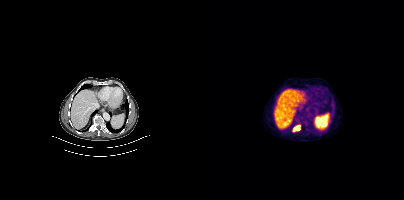
{"image_size":[404,200],"boxes_on":"pet_panel","coord_format":"x0,y0,x1,y1","lesion_bboxes":[[293,125,300,131]],"modality":"PSMA PET/CT","view":"axial","tracer":"[18F]PSMA-1007"}